- Paired axial CT (left) and PSMA PET (right), 18F-PSMA tracer
- slice 163 of 405
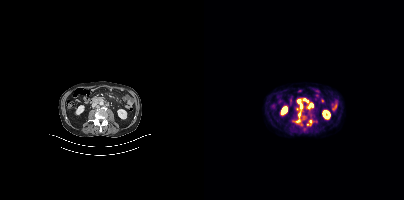
Findings: Coordinates are pixels of the whole 404×200 image, on the PET (right) panel. (showing 6 of 7 foci) PSMA-avid tumor lesion bounding boxes (x1, y1, x2, y2): x1=296 y1=110 x2=301 y2=122 / x1=297 y1=99 x2=302 y2=108 / x1=304 y1=99 x2=308 y2=101. Small PSMA-avid foci (2 to 4 PET voxels across) near (center x, center y): (310, 121) / (310, 104) / (307, 124).